A rectangular block over the head has been blanked out for de-identification.
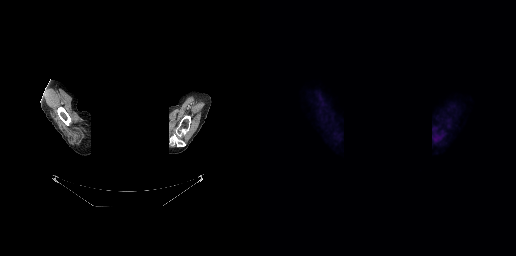
No PSMA-avid tumor lesions on this slice.